Facial anatomy redacted by setting a rectangular region of the head to black. Two-panel axial: CT | PSMA PET, [18F]PSMA-1007 tracer. Acquired on Siemens Biograph mCT Flow 20. Slice position z = -881 mm.
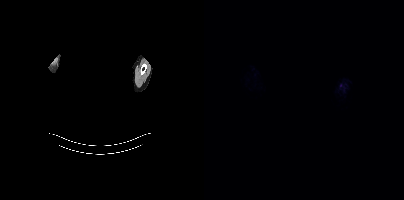
No tumor lesions annotated on this slice.